- Two-panel axial: CT | PSMA PET, 68Ga-PSMA tracer
- slice 64 of 263
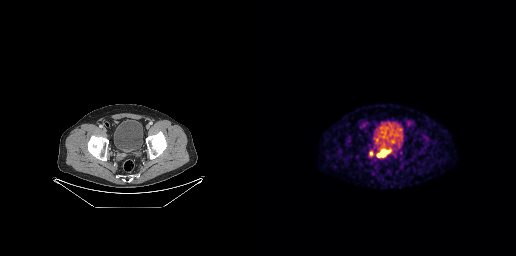
Findings: Coordinates are pixels of the whole 516×256 image, on the PET (right) panel. PSMA-avid tumor lesion bounding box (x0,y0,x1,y1): [377,149,390,156].